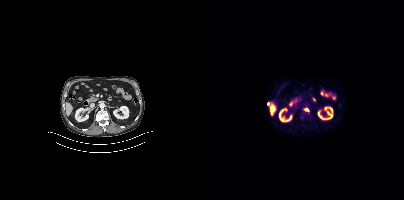
{"image_size":[404,200],"boxes_on":"pet_panel","coord_format":"x0,y0,x1,y1","partial":true,"lesion_bboxes":[],"small_foci_centers":[[306,109]],"modality":"PSMA PET/CT","view":"axial","tracer":"[18F]PSMA-1007"}